- Left: CT. Right: PSMA PET, same axial level, 68Ga tracer
- slice 151 of 263
- PET matrix 256×256, 2.7 mm in-plane voxel size
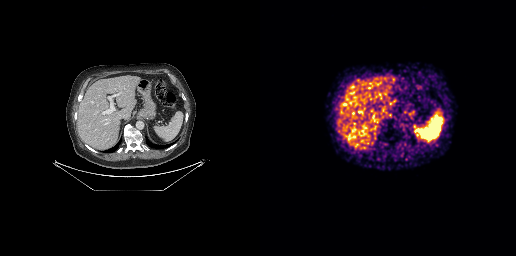
Findings: Negative for PSMA-avid disease on this slice.